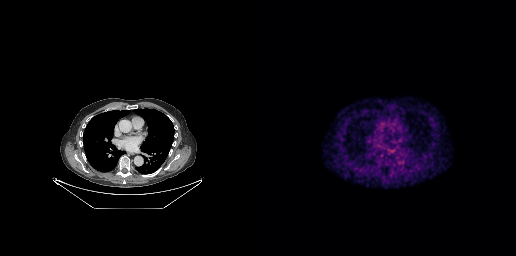
Two-panel axial: CT | PSMA PET, [68Ga]Ga-PSMA-11 tracer. Negative for PSMA-avid disease on this slice.